Technique: Paired axial CT (left) and PSMA PET (right), 18F-PSMA tracer. acquired on GE Discovery 690. slice position z = -451 mm.
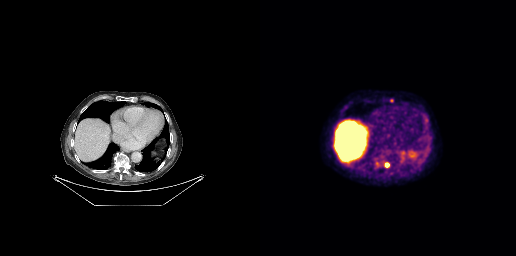
Findings: Coordinates are pixels of the whole 516×256 image, on the PET (right) panel. PSMA-avid tumor lesion bounding boxes (x1, y1, x2, y2): x1=425 y1=118 x2=429 y2=124 / x1=385 y1=162 x2=389 y2=167 / x1=375 y1=159 x2=379 y2=164. Small PSMA-avid focus (2 to 4 PET voxels across) near (center x, center y): (391, 100).